- facial anatomy redacted by setting a rectangular region of the head to black
- Paired axial CT (left) and PSMA PET (right), 18F tracer
- slice 404 of 454
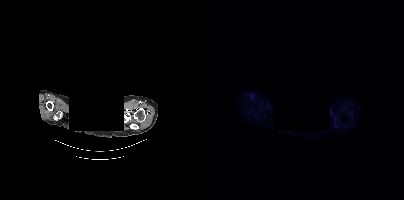
Findings: This slice has no annotated PSMA-avid lesion.